Left: CT. Right: PSMA PET, same axial level, 18F tracer. Slice position z = -603 mm. PET matrix 200×200, 4.1 mm in-plane voxel size.
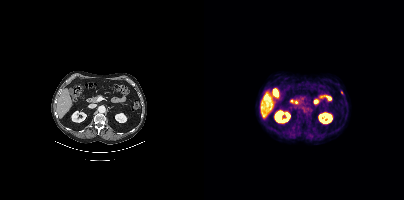
Coordinates are pixels of the whole 404×200 image, on the PET (right) panel. Small PSMA-avid focus (2 to 4 PET voxels across) near (center x, center y): (341, 92).